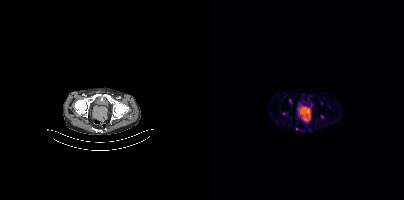
Coordinates are pixels of the whole 404×200 image, on the PET (right) panel. (showing 1 of 3 foci) Small PSMA-avid focus (2 to 4 PET voxels across) near (center x, center y): (296, 128).